Technique: Paired axial CT (left) and PSMA PET (right), 68Ga-PSMA tracer. PET matrix 200×200, 4.1 mm in-plane voxel size.
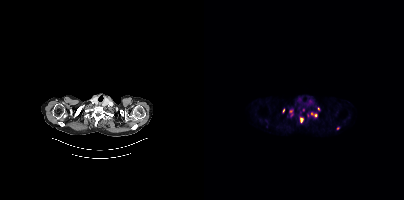
Findings: Coordinates are pixels of the whole 404×200 image, on the PET (right) panel. (showing 5 of 8 foci) PSMA-avid tumor lesion bounding boxes (x0,y0,x1,y1): [299,117,303,123] [311,112,316,116] [290,111,292,116]. Small PSMA-avid foci (2 to 4 PET voxels across) near (center x, center y): (283, 110) (337, 128).